Technique: Paired axial CT (left) and PSMA PET (right), 68Ga tracer. slice position z = -891 mm.
Note: Facial anatomy redacted by setting a rectangular region of the head to black.
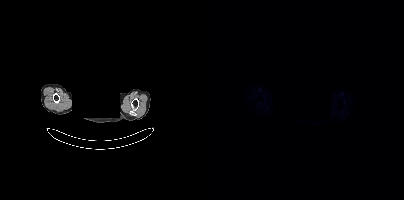
Findings: No PSMA-avid tumor lesions on this slice.